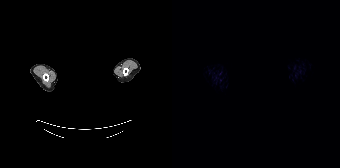
No PSMA-avid tumor lesions on this slice. Any black rectangle over the head is a privacy mask, not anatomy. Paired axial CT (left) and PSMA PET (right), 18F tracer.